- Paired axial CT (left) and PSMA PET (right), 18F-PSMA tracer
- acquired on Siemens Biograph mCT Flow 20
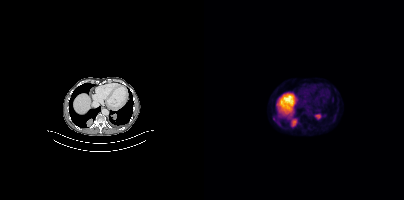
Findings: Coordinates are pixels of the whole 404×200 image, on the PET (right) panel. (showing 4 of 5 foci) PSMA-avid tumor lesion bounding boxes (x0, y0)-(x1, y1): (291, 118)-(297, 126); (315, 114)-(320, 118); (273, 117)-(276, 121); (332, 98)-(333, 102).